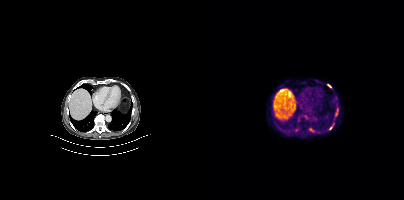
Technique: Paired axial CT (left) and PSMA PET (right), 18F tracer. slice position z = -588 mm. PET matrix 200×200, 4.1 mm in-plane voxel size.
Findings: Coordinates are pixels of the whole 404×200 image, on the PET (right) panel. (showing 3 of 4 foci) PSMA-avid tumor lesion bounding box (x0,y0,x1,y1): [327,84,331,87]. Small PSMA-avid foci (2 to 4 PET voxels across) near (center x, center y): (330, 128) (310, 129).